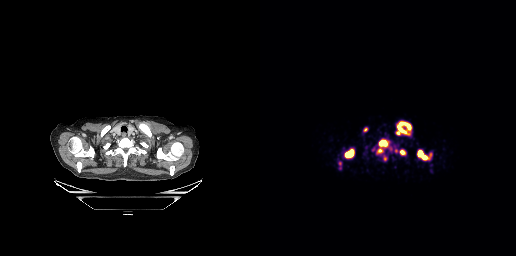
Two-panel axial: CT | PSMA PET, 68Ga-PSMA tracer. Slice position z = -292 mm.
Coordinates are pixels of the whole 516×256 image, on the PET (right) panel. PSMA-avid tumor lesion bounding boxes:
| # | x0 | y0 | x1 | y1 |
|---|---|---|---|---|
| 1 | 396 | 121 | 411 | 135 |
| 2 | 418 | 150 | 427 | 159 |
| 3 | 345 | 150 | 353 | 157 |
| 4 | 379 | 141 | 386 | 145 |
| 5 | 400 | 150 | 405 | 154 |
Small PSMA-avid foci (2 to 4 PET voxels across) near (center x, center y): (365, 129); (379, 150).